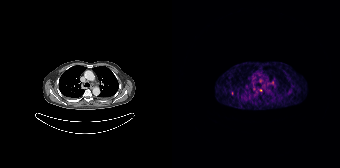
{"image_size":[340,168],"boxes_on":"pet_panel","coord_format":"x0,y0,x1,y1","lesion_bboxes":[],"small_foci_centers":[[272,82],[260,90],[232,93]],"modality":"PSMA PET/CT","view":"axial","tracer":"[68Ga]Ga-PSMA-11"}